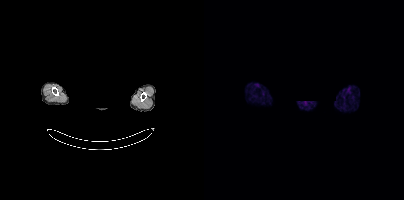
Findings: Negative for PSMA-avid disease on this slice.
- facial anatomy redacted by setting a rectangular region of the head to black
- Paired axial CT (left) and PSMA PET (right), 68Ga tracer
- slice 385 of 413